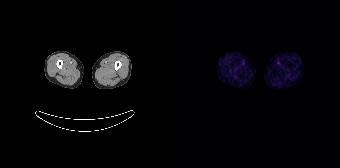
Paired axial CT (left) and PSMA PET (right), [68Ga]Ga-PSMA-11 tracer. No PSMA-avid tumor lesions on this slice.